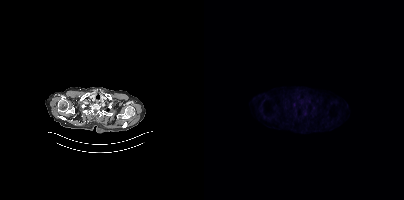
Left: CT. Right: PSMA PET, same axial level, 18F tracer. Acquired on Siemens Biograph mCT Flow 20. Negative for PSMA-avid disease on this slice.